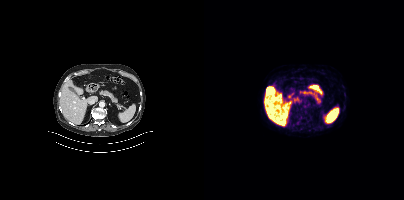
{"modality":"PSMA PET/CT","view":"axial","tracer":"18F","image_size":[404,200],"boxes_on":"pet_panel","coord_format":"x0,y0,x1,y1","psma_avid_lesions":false}